modality: PSMA PET/CT | tracer: 68Ga-PSMA | view: axial | PET matrix: 200×200
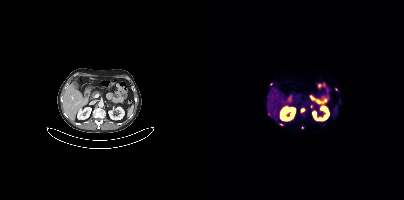
Coordinates are pixels of the whole 404×200 image, on the PET (right) panel. (showing 4 of 7 foci) PSMA-avid tumor lesion bounding box (x1, y1, x2, y2): x1=279 y1=123 x2=283 y2=125. Small PSMA-avid foci (2 to 4 PET voxels across) near (center x, center y): (302, 110) / (336, 89) / (271, 84).